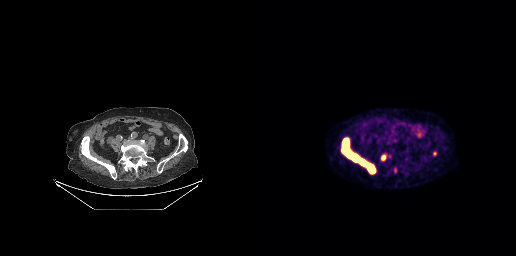
Coordinates are pixels of the whole 516×256 image, on the PET (right) panel. (showing 3 of 4 foci) PSMA-avid tumor lesion bounding boxes (x0,y0,x1,y1): [341,137,376,173]; [381,154,386,160]; [433,151,436,155]. Paired axial CT (left) and PSMA PET (right), 18F tracer. PET matrix 256×256, 2.7 mm in-plane voxel size.